modality: PSMA PET/CT | tracer: [68Ga]Ga-PSMA-11 | view: axial | PET matrix: 168×168
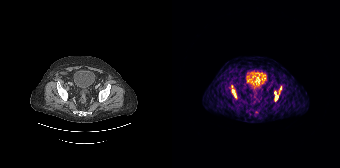
Coordinates are pixels of the whole 340×168 image, on the PET (right) panel. (showing 4 of 6 foci) PSMA-avid tumor lesion bounding boxes (x1, y1, x2, y2): x1=274 y1=91 x2=278 y2=101 / x1=232 y1=89 x2=234 y2=93. Small PSMA-avid foci (2 to 4 PET voxels across) near (center x, center y): (280, 87) / (235, 96).